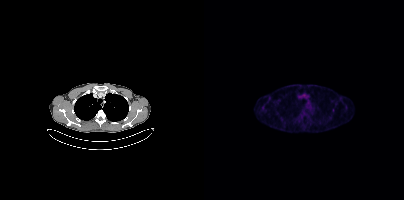
{"modality":"PSMA PET/CT","view":"axial","tracer":"[18F]PSMA-1007","image_size":[404,200],"boxes_on":"pet_panel","coord_format":"x0,y0,x1,y1","lesion_bboxes":[],"small_foci_centers":[[333,110]]}